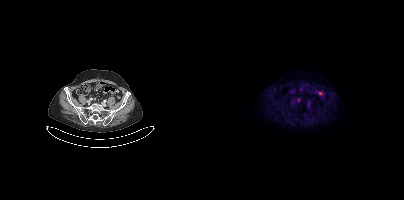
Technique: Paired axial CT (left) and PSMA PET (right), 18F tracer. PET matrix 200×200, 4.1 mm in-plane voxel size.
Findings: No tumor lesions annotated on this slice.